modality: PSMA PET/CT | tracer: 18F-PSMA | view: axial | PET matrix: 200×200
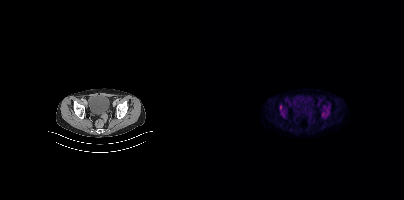
Only PSMA-avid lesion pieces thinner than 2 PET voxels on this slice (not listed).